- Two-panel axial: CT | PSMA PET, [18F]PSMA-1007 tracer
- slice 186 of 263
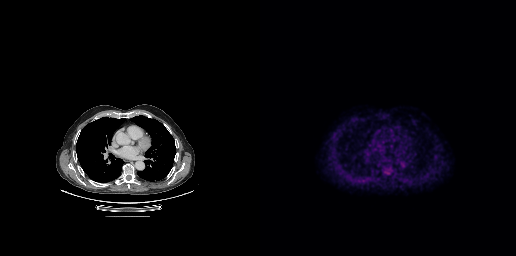
Findings: Coordinates are pixels of the whole 516×256 image, on the PET (right) panel. PSMA-avid tumor lesion bounding box (x0,y0,x1,y1): [386,169,393,175].